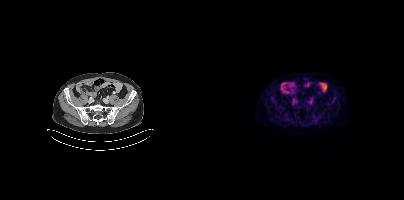
{"modality":"PSMA PET/CT","view":"axial","tracer":"18F-PSMA","image_size":[404,200],"boxes_on":"pet_panel","coord_format":"x0,y0,x1,y1","psma_avid_lesions":false}